Technique: Paired axial CT (left) and PSMA PET (right), 18F-PSMA tracer. PET matrix 200×200, 4.1 mm in-plane voxel size.
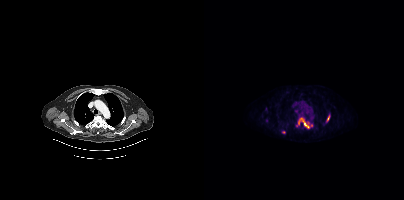
Findings: Coordinates are pixels of the whole 404×200 image, on the PET (right) panel. (showing 3 of 4 foci) PSMA-avid tumor lesion bounding boxes (x1, y1, x2, y2): x1=299 y1=118 x2=312 y2=127 | x1=327 y1=115 x2=329 y2=121. Small PSMA-avid focus (2 to 4 PET voxels across) near (center x, center y): (297, 124).